- Two-panel axial: CT | PSMA PET, 68Ga tracer
- slice 76 of 389
- PET matrix 200×200, 4.1 mm in-plane voxel size
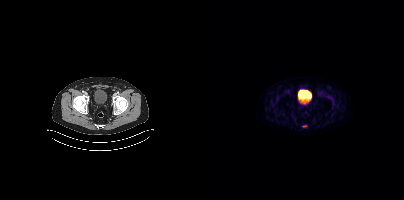
Findings: Coordinates are pixels of the whole 404×200 image, on the PET (right) panel. Small PSMA-avid focus (2 to 4 PET voxels across) near (center x, center y): (304, 126).